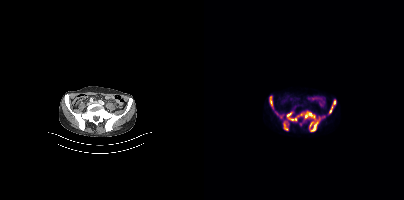
Coordinates are pixels of the whole 404×200 image, on the PET (right) panel. (showing 4 of 7 foci) PSMA-avid tumor lesion bounding boxes (x1, y1, x2, y2): x1=286 y1=111 x2=319 y2=131 / x1=328 y1=99 x2=336 y2=114 / x1=283 y1=121 x2=288 y2=130 / x1=270 y1=96 x2=272 y2=106.